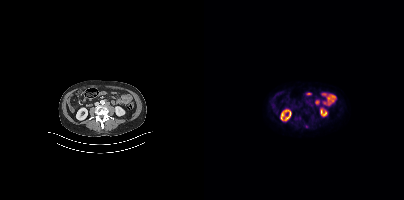
modality: PSMA PET/CT | tracer: 18F-PSMA | view: axial
Coordinates are pixels of the whole 404×200 image, on the PET (right) panel. Small PSMA-avid focus (2 to 4 PET voxels across) near (center x, center y): (306, 126).